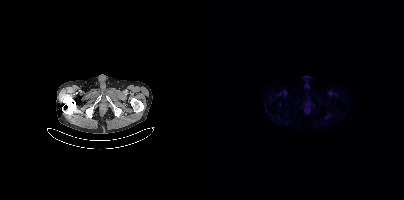
{"modality":"PSMA PET/CT","view":"axial","tracer":"18F","image_size":[404,200],"boxes_on":"pet_panel","coord_format":"x0,y0,x1,y1","psma_avid_lesions":false}